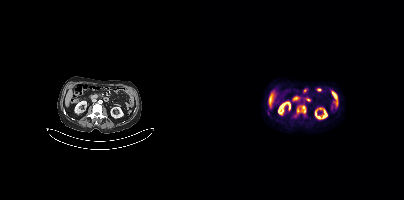
{"modality":"PSMA PET/CT","view":"axial","tracer":"18F","image_size":[404,200],"boxes_on":"pet_panel","coord_format":"x0,y0,x1,y1","lesion_bboxes":[[295,105,306,116]]}